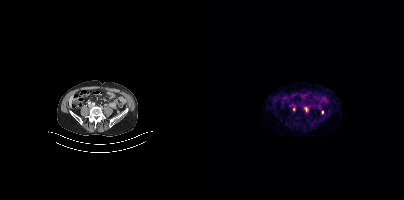
Coordinates are pixels of the whole 404×200 image, on the PET (right) panel. PSMA-avid tumor lesion bounding box (x0, y0)-(x1, y1): (305, 107)-(307, 111). Small PSMA-avid foci (2 to 4 PET voxels across) near (center x, center y): (293, 109) | (322, 112).